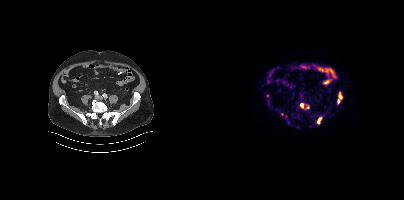
Technique: Two-panel axial: CT | PSMA PET, 18F tracer.
Findings: Coordinates are pixels of the whole 404×200 image, on the PET (right) panel. (showing 4 of 6 foci) PSMA-avid tumor lesion bounding boxes (x0,y0,x1,y1): [317,117,321,123]; [339,93,341,98]. Small PSMA-avid foci (2 to 4 PET voxels across) near (center x, center y): (338, 101); (301, 105).